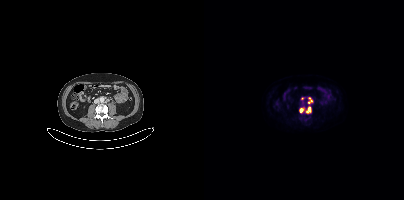
Coordinates are pixels of the whole 404×200 image, on the PET (right) panel. (showing 4 of 5 foci) PSMA-avid tumor lesion bounding boxes (x0,y0,x1,y1): [306,107,310,112]; [300,108,303,112]. Small PSMA-avid foci (2 to 4 PET voxels across) near (center x, center y): (310, 99); (302, 98).